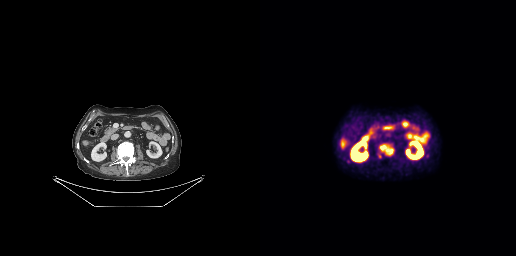
Coordinates are pixels of the whole 516×256 image, on the PET (right) panel. PSMA-avid tumor lesion bounding box (x1, y1, x2, y2): x1=379 y1=143 x2=394 y2=155.